modality: PSMA PET/CT | tracer: [18F]PSMA-1007 | view: axial
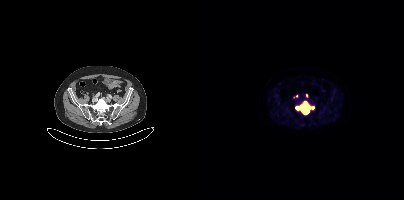
Coordinates are pixels of the whole 404×200 image, on the PET (right) panel. PSMA-avid tumor lesion bounding box (x0, y0)-(x1, y1): (296, 102)-(309, 114). Small PSMA-avid foci (2 to 4 PET voxels across) near (center x, center y): (312, 107) / (306, 95).